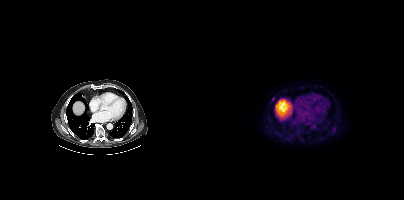
modality: PSMA PET/CT | tracer: 18F-PSMA | view: axial
Coordinates are pixels of the whole 404×200 image, on the PET (right) panel. Small PSMA-avid focus (2 to 4 PET voxels across) near (center x, center y): (273, 99).